Left: CT. Right: PSMA PET, same axial level, 18F-PSMA tracer. Slice position z = -992 mm.
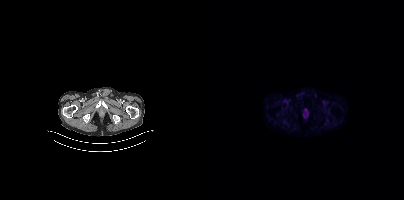
This slice has no annotated PSMA-avid lesion.